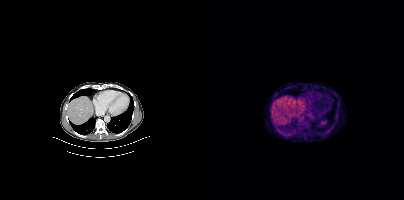
{"modality":"PSMA PET/CT","view":"axial","tracer":"[18F]PSMA-1007","image_size":[404,200],"boxes_on":"pet_panel","coord_format":"x0,y0,x1,y1","lesion_bboxes":[[298,115,304,121]],"small_foci_centers":[[323,133],[287,135]]}